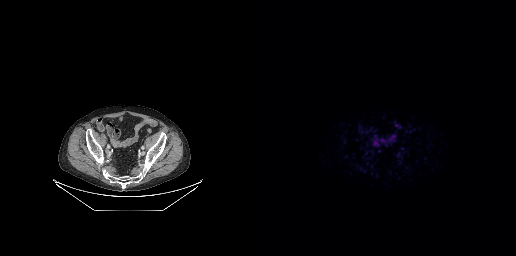
Paired axial CT (left) and PSMA PET (right), [68Ga]Ga-PSMA-11 tracer. Acquired on GE Discovery 690. PET matrix 256×256, 2.7 mm in-plane voxel size. This slice has no annotated PSMA-avid lesion.